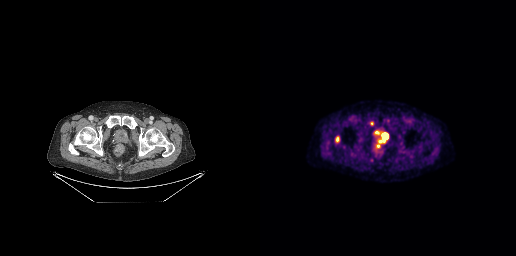
Coordinates are pixels of the whole 516×256 image, on the PET (right) panel. PSMA-avid tumor lesion bounding boxes (x1, y1, x2, y2): x1=383 y1=133 x2=387 y2=138 / x1=336 y1=137 x2=339 y2=141 / x1=370 y1=121 x2=373 y2=125 / x1=378 y1=140 x2=384 y2=142. Small PSMA-avid focus (2 to 4 PET voxels across) near (center x, center y): (378, 145). Paired axial CT (left) and PSMA PET (right), 18F tracer. Slice position z = -837 mm. PET matrix 256×256, 2.7 mm in-plane voxel size.